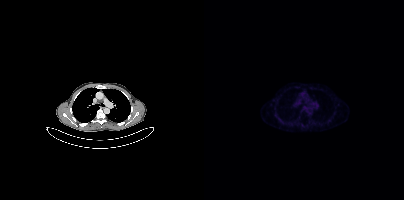
modality: PSMA PET/CT | tracer: 68Ga | view: axial
Negative for PSMA-avid disease on this slice.